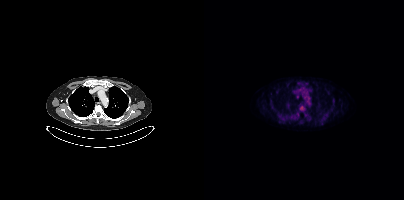
Technique: Left: CT. Right: PSMA PET, same axial level, 18F-PSMA tracer. PET matrix 200×200, 4.1 mm in-plane voxel size.
Findings: Coordinates are pixels of the whole 404×200 image, on the PET (right) panel. PSMA-avid tumor lesion bounding box (x1, y1, x2, y2): x1=299 y1=106 x2=304 y2=110. Small PSMA-avid focus (2 to 4 PET voxels across) near (center x, center y): (297, 114).